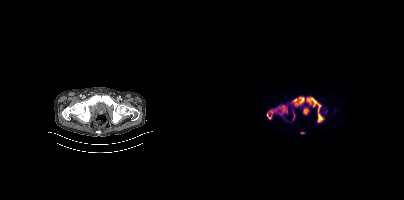
- Left: CT. Right: PSMA PET, same axial level, 18F-PSMA tracer
- acquired on Siemens Biograph mCT Flow 20
- slice 59 of 387
- PET matrix 200×200, 4.1 mm in-plane voxel size
Findings: Coordinates are pixels of the whole 404×200 image, on the PET (right) panel. (showing 4 of 6 foci) PSMA-avid tumor lesion bounding boxes (x0,y0,x1,y1): [266,105,287,119] [307,97,323,122] [293,97,304,106]. Small PSMA-avid focus (2 to 4 PET voxels across) near (center x, center y): (302, 132).